- Paired axial CT (left) and PSMA PET (right), 68Ga tracer
- slice position z = -1219 mm
- PET matrix 168×168, 4.1 mm in-plane voxel size
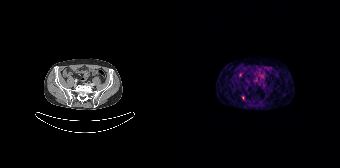
Findings: Coordinates are pixels of the whole 340×168 image, on the PET (right) panel. Small PSMA-avid focus (2 to 4 PET voxels across) near (center x, center y): (243, 98).